- Two-panel axial: CT | PSMA PET, 18F-PSMA tracer
- slice 366 of 393
- PET matrix 200×200, 4.1 mm in-plane voxel size
- a rectangular block over the head has been blanked out for de-identification
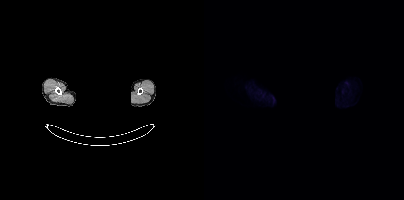
Findings: Negative for PSMA-avid disease on this slice.